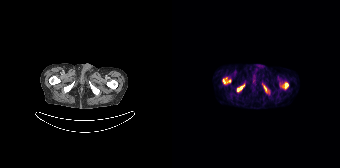
Left: CT. Right: PSMA PET, same axial level, 68Ga tracer.
Coordinates are pixels of the whole 340×168 image, on the PET (right) panel. PSMA-avid tumor lesion bounding boxes:
| # | x0 | y0 | x1 | y1 |
|---|---|---|---|---|
| 1 | 222 | 77 | 231 | 84 |
| 2 | 282 | 82 | 288 | 88 |
| 3 | 237 | 84 | 244 | 91 |
| 4 | 263 | 85 | 269 | 93 |